Two-panel axial: CT | PSMA PET, 18F-PSMA tracer.
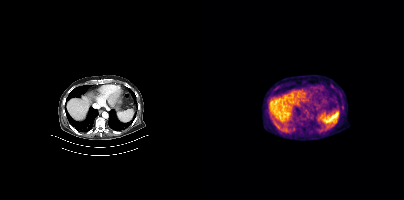
No tumor lesions annotated on this slice.